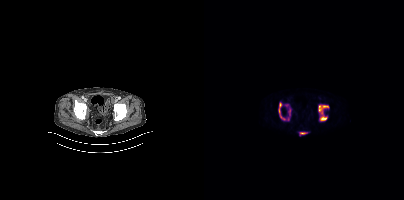
Technique: Two-panel axial: CT | PSMA PET, 18F tracer. slice 76 of 387.
Findings: Coordinates are pixels of the whole 404×200 image, on the PET (right) panel. (showing 5 of 6 foci) PSMA-avid tumor lesion bounding boxes (x0, y0)-(x1, y1): (318, 105)-(328, 121) | (278, 102)-(285, 120) | (300, 132)-(306, 134) | (289, 109)-(290, 114). Small PSMA-avid focus (2 to 4 PET voxels across) near (center x, center y): (286, 105).